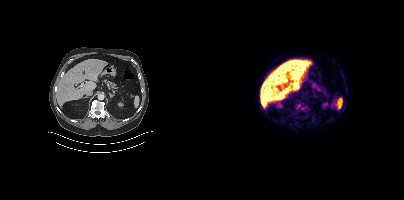
Only PSMA-avid lesion pieces thinner than 2 PET voxels on this slice (not listed). Left: CT. Right: PSMA PET, same axial level, 18F tracer. Acquired on Siemens Biograph mCT Flow 20.